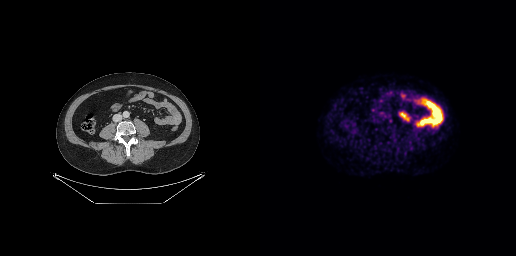
- Left: CT. Right: PSMA PET, same axial level, 68Ga tracer
- PET matrix 256×256, 2.7 mm in-plane voxel size
Findings: No tumor lesions annotated on this slice.